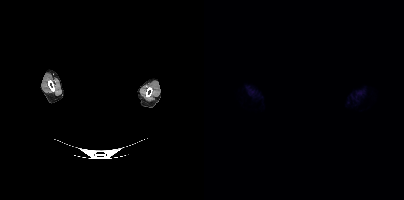
Technique: Two-panel axial: CT | PSMA PET, [18F]PSMA-1007 tracer. acquired on Siemens Biograph mCT Flow 20.
Note: A rectangle over the head was blacked out to remove identifiable facial features.
Findings: Negative for PSMA-avid disease on this slice.